- Left: CT. Right: PSMA PET, same axial level, [18F]PSMA-1007 tracer
- slice 61 of 405
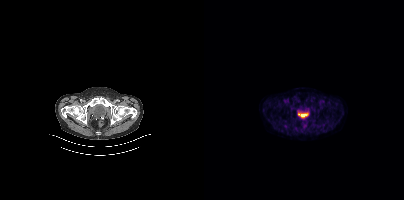
Findings: Negative for PSMA-avid disease on this slice.